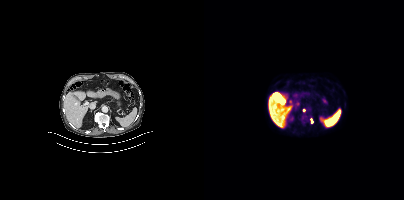
Coordinates are pixels of the whole 404×200 image, on the PET (right) panel. (showing 2 of 3 foci) Small PSMA-avid foci (2 to 4 PET voxels across) near (center x, center y): (303, 109), (311, 121).